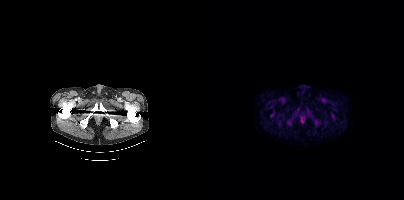
- Paired axial CT (left) and PSMA PET (right), [18F]PSMA-1007 tracer
- slice 45 of 438
- PET matrix 200×200, 4.1 mm in-plane voxel size
Findings: No PSMA-avid tumor lesions on this slice.